modality: PSMA PET/CT | tracer: 18F-PSMA | view: axial | PET matrix: 200×200
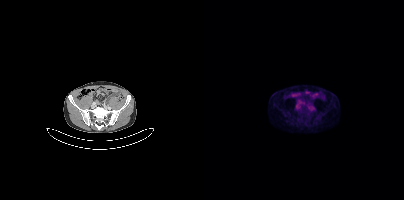
Coordinates are pixels of the whole 404×200 image, on the PET (right) panel. PSMA-avid tumor lesion bounding box (x1, y1, x2, y2): x1=309 y1=106 x2=313 y2=110.